- the face region was removed for patient privacy by blanking a rectangle over the head
- Paired axial CT (left) and PSMA PET (right), 68Ga-PSMA tracer
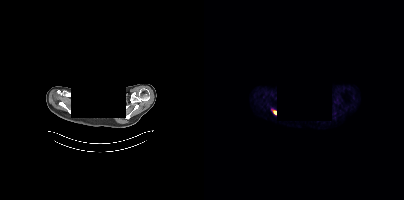
Findings: Coordinates are pixels of the whole 404×200 image, on the PET (right) panel. Small PSMA-avid focus (2 to 4 PET voxels across) near (center x, center y): (275, 112).